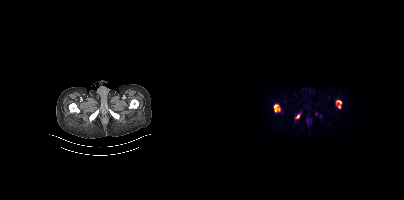
Two-panel axial: CT | PSMA PET, 68Ga-PSMA tracer. Acquired on Siemens Biograph mCT Flow 20. PET matrix 200×200, 4.1 mm in-plane voxel size. No tumor lesions annotated on this slice.